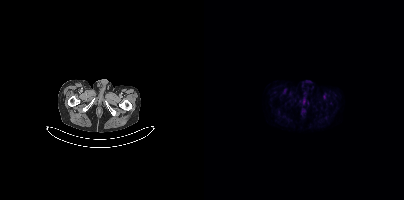
No tumor lesions annotated on this slice. Left: CT. Right: PSMA PET, same axial level, [18F]PSMA-1007 tracer. Slice position z = -858 mm.